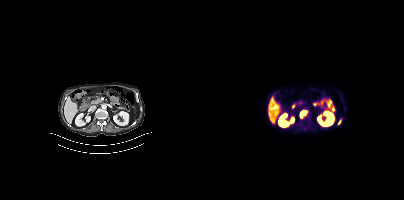
Coordinates are pixels of the whole 404×200 image, on the PET (right) panel. PSMA-avid tumor lesion bounding boxes (x0, y0)-(x1, y1): (300, 110)-(307, 118); (338, 120)-(340, 124). Small PSMA-avid focus (2 to 4 PET voxels across) near (center x, center y): (308, 119).